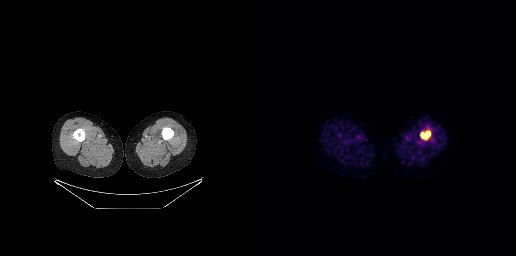
Coordinates are pixels of the whole 516×256 image, on the PET (right) panel. PSMA-avid tumor lesion bounding box (x0, y0)-(x1, y1): (421, 131)-(430, 138).